- Two-panel axial: CT | PSMA PET, 18F-PSMA tracer
- slice 47 of 263
- PET matrix 256×256, 2.7 mm in-plane voxel size
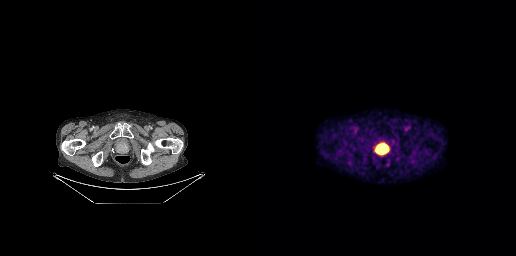
Findings: Coordinates are pixels of the whole 516×256 image, on the PET (right) panel. PSMA-avid tumor lesion bounding box (x0, y0)-(x1, y1): (376, 144)-(388, 154).